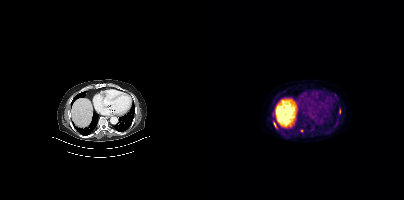
Coordinates are pixels of the whole 404×200 image, on the PET (right) panel. (showing 4 of 5 foci) PSMA-avid tumor lesion bounding boxes (x0,y0,x1,y1): [272,112,274,117]; [339,109,340,113]; [274,122,276,127]. Small PSMA-avid focus (2 to 4 PET voxels across) near (center x, center y): (301, 130).